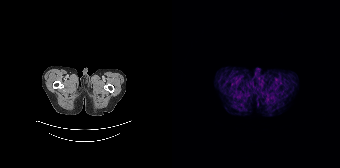
{"modality":"PSMA PET/CT","view":"axial","tracer":"68Ga","image_size":[340,168],"boxes_on":"pet_panel","coord_format":"x0,y0,x1,y1","psma_avid_lesions":false}